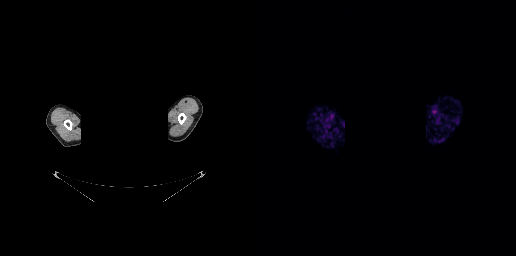
Face de-identified by blanking a block of the head.
No PSMA-avid tumor lesions on this slice.